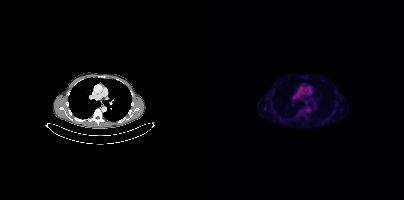
Findings: Coordinates are pixels of the whole 404×200 image, on the PET (right) panel. Small PSMA-avid focus (2 to 4 PET voxels across) near (center x, center y): (265, 108).
Technique: Paired axial CT (left) and PSMA PET (right), 18F-PSMA tracer. acquired on Siemens Biograph mCT Flow 20. slice 292 of 429. PET matrix 200×200, 4.1 mm in-plane voxel size.